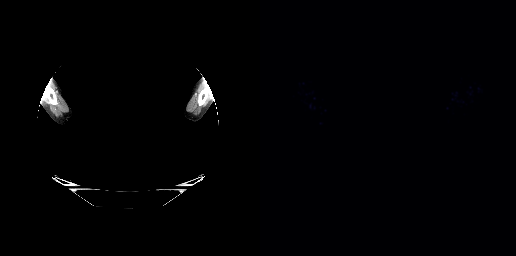
Findings: This slice has no annotated PSMA-avid lesion.
Technique: Two-panel axial: CT | PSMA PET, 68Ga-PSMA tracer. acquired on GE Discovery 690. PET matrix 256×256, 2.7 mm in-plane voxel size.
Note: Any black rectangle over the head is a privacy mask, not anatomy.